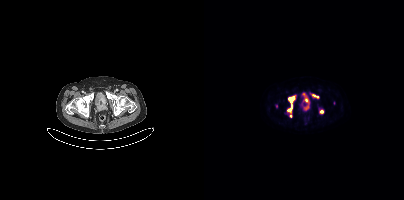
modality: PSMA PET/CT | tracer: 18F-PSMA | view: axial
Coordinates are pixels of the whole 404×200 image, on the PET (right) panel. (showing 6 of 7 foci) PSMA-avid tumor lesion bounding boxes (x0,y0,x1,y1): [287,94,296,111]; [304,95,309,110]; [312,94,318,97]. Small PSMA-avid foci (2 to 4 PET voxels across) near (center x, center y): (321, 111); (276, 106); (290, 115).